Technique: Paired axial CT (left) and PSMA PET (right), 18F tracer. slice 323 of 462.
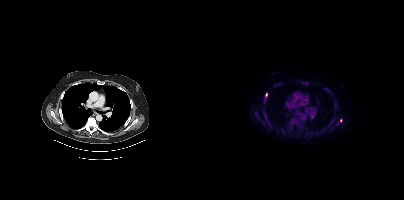
Findings: Coordinates are pixels of the whole 404×200 image, on the PET (right) panel. (showing 5 of 6 foci) PSMA-avid tumor lesion bounding boxes (x0,y0,x1,y1): [263,114,270,124] [291,121,295,124]. Small PSMA-avid foci (2 to 4 PET voxels across) near (center x, center y): (266, 94) (263, 122) (341, 120).